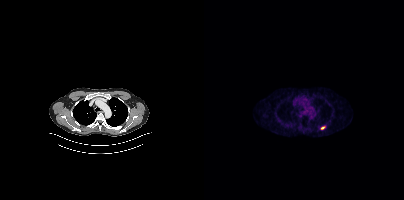
Findings: Coordinates are pixels of the whole 404×200 image, on the PET (right) panel. PSMA-avid tumor lesion bounding box (x0,y0,x1,y1): [321,126,325,129].
Technique: Left: CT. Right: PSMA PET, same axial level, 68Ga-PSMA tracer. slice position z = 660 mm.